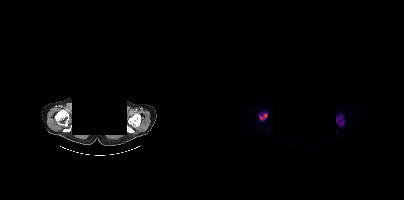
modality: PSMA PET/CT | tracer: [18F]PSMA-1007 | view: axial | de-identification: face masked with black rectangle
Coordinates are pixels of the whole 404×200 image, on the PET (right) panel. PSMA-avid tumor lesion bounding boxes (x1, y1, x2, y2): x1=336 y1=115 x2=344 y2=125; x1=259 y1=113 x2=267 y2=120.